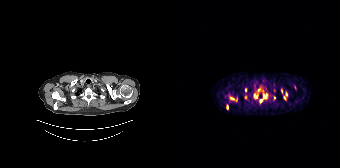
Findings: Coordinates are pixels of the whole 340×168 image, on the PET (right) panel. PSMA-avid tumor lesion bounding boxes (x1, y1, x2, y2): x1=260 y1=93 x2=267 y2=102; x1=254 y1=94 x2=257 y2=98; x1=230 y1=96 x2=234 y2=99; x1=226 y1=105 x2=228 y2=109; x1=284 y1=96 x2=286 y2=100. Small PSMA-avid foci (2 to 4 PET voxels across) near (center x, center y): (245, 90); (286, 93); (258, 90); (245, 98); (281, 91); (274, 97); (236, 99).
Technique: Left: CT. Right: PSMA PET, same axial level, 68Ga tracer. slice 161 of 195.